- Paired axial CT (left) and PSMA PET (right), 18F-PSMA tracer
- PET matrix 200×200, 4.1 mm in-plane voxel size
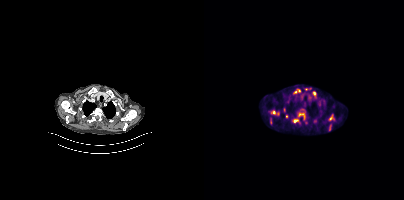
Findings: Coordinates are pixels of the whole 404×200 image, on the PET (right) panel. (showing 7 of 9 foci) PSMA-avid tumor lesion bounding boxes (x0, y0)-(x1, y1): (298, 112)-(305, 119); (271, 110)-(279, 115); (269, 117)-(272, 125); (328, 124)-(331, 131); (293, 119)-(298, 122). Small PSMA-avid foci (2 to 4 PET voxels across) near (center x, center y): (314, 93); (289, 97).